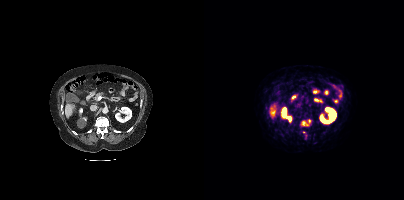
Coordinates are pixels of the whole 404×200 image, on the PET (right) panel. (showing 2 of 3 foci) PSMA-avid tumor lesion bounding box (x0,y0,x1,y1): [301,119,310,126]. Small PSMA-avid focus (2 to 4 PET voxels across) near (center x, center y): (304, 132).
modality: PSMA PET/CT | tracer: 68Ga | view: axial | PET matrix: 200×200